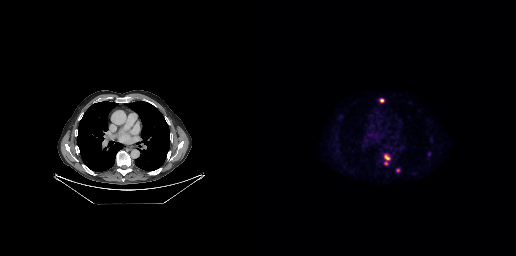
Findings: Coordinates are pixels of the whole 516×256 image, on the PET (right) panel. (showing 3 of 4 foci) PSMA-avid tumor lesion bounding box (x1, y1, x2, y2): x1=384 y1=154 x2=390 y2=165. Small PSMA-avid foci (2 to 4 PET voxels across) near (center x, center y): (381, 100) / (397, 170).
- Paired axial CT (left) and PSMA PET (right), [18F]PSMA-1007 tracer
- PET matrix 256×256, 2.7 mm in-plane voxel size